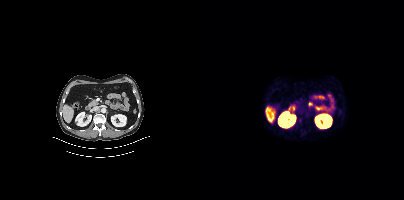
modality: PSMA PET/CT | tracer: [68Ga]Ga-PSMA-11 | view: axial | PET matrix: 200×200
Coordinates are pixels of the whole 404×200 image, on the PET (right) panel. Small PSMA-avid focus (2 to 4 PET voxels across) near (center x, center y): (300, 120).